Paired axial CT (left) and PSMA PET (right), 18F-PSMA tracer. Slice position z = -886 mm.
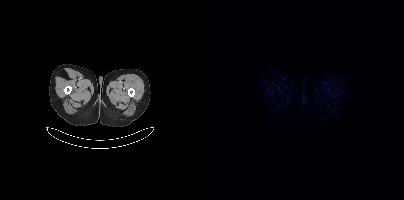
Negative for PSMA-avid disease on this slice.